deidentification: privacy mask over head | modality: PSMA PET/CT | tracer: 18F | view: axial
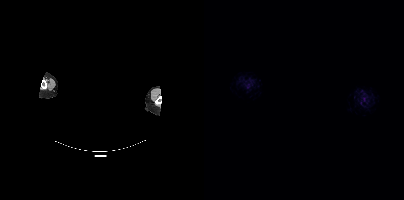
This slice has no annotated PSMA-avid lesion.